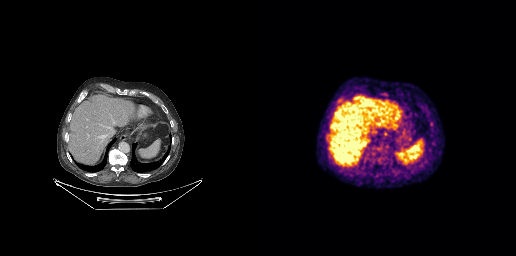
Left: CT. Right: PSMA PET, same axial level, [18F]PSMA-1007 tracer. PET matrix 256×256, 2.7 mm in-plane voxel size. This slice has no annotated PSMA-avid lesion.